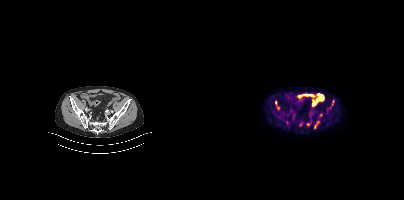
{"modality":"PSMA PET/CT","view":"axial","tracer":"[18F]PSMA-1007","image_size":[404,200],"boxes_on":"pet_panel","coord_format":"x0,y0,x1,y1","partial":true,"lesion_bboxes":[[332,100,334,105]],"small_foci_centers":[[275,102],[278,107]]}